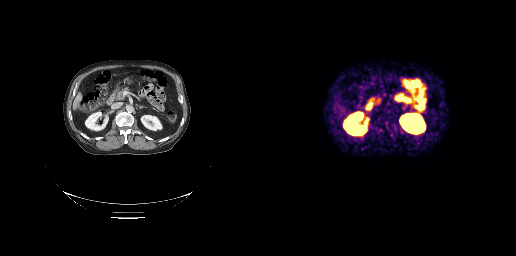
{"modality":"PSMA PET/CT","view":"axial","tracer":"68Ga","image_size":[516,256],"boxes_on":"pet_panel","coord_format":"x0,y0,x1,y1","psma_avid_lesions":false}